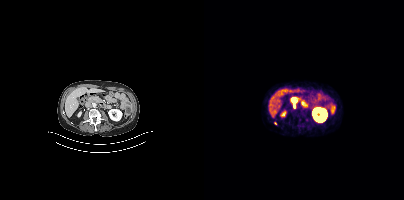
{"image_size":[404,200],"boxes_on":"pet_panel","coord_format":"x0,y0,x1,y1","lesion_bboxes":[[292,100,296,107]],"small_foci_centers":[[275,123]],"modality":"PSMA PET/CT","view":"axial","tracer":"68Ga-PSMA"}